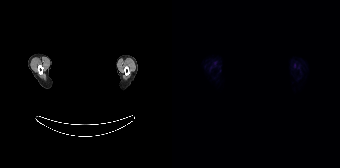
This slice has no annotated PSMA-avid lesion. An anonymization step blacked out a rectangle over the head in this scan. Left: CT. Right: PSMA PET, same axial level, 18F-PSMA tracer.